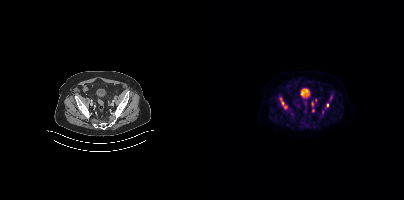
Coordinates are pixels of the whole 404×200 image, on the PET (right) panel. (showing 6 of 7 foci) PSMA-avid tumor lesion bounding boxes (x1, y1, x2, y2): x1=280 y1=98 x2=287 y2=108 | x1=311 y1=101 x2=313 y2=106 | x1=330 y1=95 x2=332 y2=99 | x1=326 y1=104 x2=328 y2=108. Small PSMA-avid foci (2 to 4 PET voxels across) near (center x, center y): (315, 100) | (322, 111).